Technique: Left: CT. Right: PSMA PET, same axial level, [18F]PSMA-1007 tracer. PET matrix 256×256, 2.7 mm in-plane voxel size.
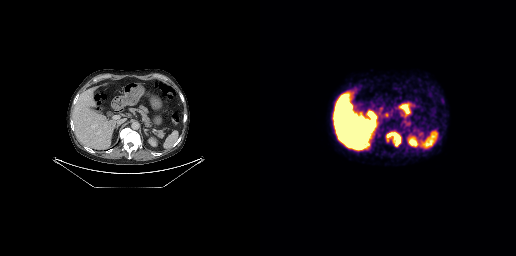
Findings: Coordinates are pixels of the whole 516×256 image, on the PET (right) panel. (showing 2 of 3 foci) PSMA-avid tumor lesion bounding box (x1, y1, x2, y2): x1=386 y1=131 x2=401 y2=146. Small PSMA-avid focus (2 to 4 PET voxels across) near (center x, center y): (442, 100).